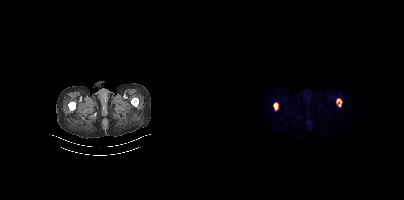
No tumor lesions annotated on this slice.